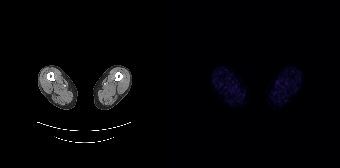
Negative for PSMA-avid disease on this slice. Paired axial CT (left) and PSMA PET (right), [68Ga]Ga-PSMA-11 tracer. Acquired on Siemens Biograph 64-4R TruePoint.